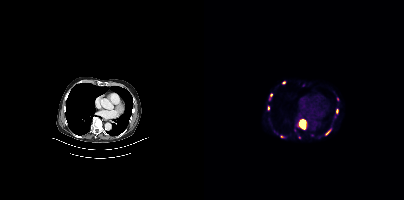
- Left: CT. Right: PSMA PET, same axial level, 68Ga tracer
- slice 245 of 409
- PET matrix 200×200, 4.1 mm in-plane voxel size
Findings: Coordinates are pixels of the whole 404×200 image, on the PET (right) panel. (showing 6 of 9 foci) PSMA-avid tumor lesion bounding boxes (x1, y1, x2, y2): x1=299 y1=120 x2=306 y2=128; x1=325 y1=129 x2=330 y2=135. Small PSMA-avid foci (2 to 4 PET voxels across) near (center x, center y): (281, 136); (283, 82); (268, 108); (299, 137).